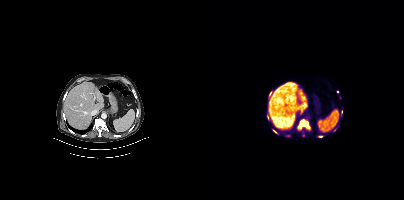
{"modality":"PSMA PET/CT","view":"axial","tracer":"[18F]PSMA-1007","image_size":[404,200],"boxes_on":"pet_panel","coord_format":"x0,y0,x1,y1","partial":true,"lesion_bboxes":[[298,119,309,128],[273,130,277,133]],"small_foci_centers":[[320,136],[270,93]]}